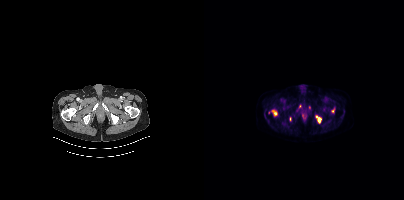
Coordinates are pixels of the whole 404×200 image, on the PET (right) panel. PSMA-avid tumor lesion bounding boxes (partial; 3 more foci not listed):
| # | x0 | y0 | x1 | y1 |
|---|---|---|---|---|
| 1 | 315 | 115 | 321 | 122 |
| 2 | 272 | 110 | 277 | 115 |
| 3 | 331 | 108 | 334 | 112 |
Small PSMA-avid foci (2 to 4 PET voxels across) near (center x, center y): (300, 106); (309, 107).
Two-panel axial: CT | PSMA PET, 18F-PSMA tracer. Acquired on Siemens Biograph mCT Flow 20. Slice position z = -1557 mm.